modality: PSMA PET/CT | tracer: 18F-PSMA | view: axial | deidentification: face masked with black rectangle
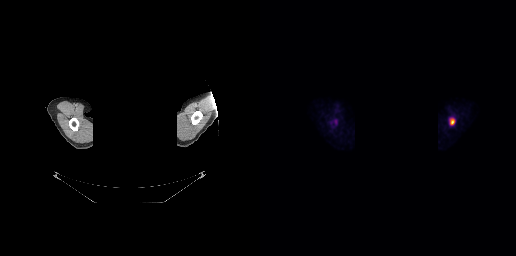
Coordinates are pixels of the whole 516×256 image, on the PET (right) panel. PSMA-avid tumor lesion bounding box (x0, y0)-(x1, y1): (448, 117)-(455, 126).